Paired axial CT (left) and PSMA PET (right), 68Ga tracer. Acquired on GE Discovery 690.
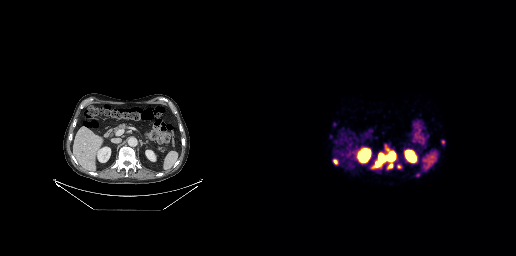
Coordinates are pixels of the whole 516×256 image, on the PET (right) panel. PSMA-avid tumor lesion bounding boxes:
| # | x0 | y0 | x1 | y1 |
|---|---|---|---|---|
| 1 | 371 | 153 | 394 | 168 |
| 2 | 333 | 159 | 338 | 164 |
| 3 | 387 | 163 | 392 | 168 |
| 4 | 441 | 140 | 444 | 144 |
Small PSMA-avid focus (2 to 4 PET voxels across) near (center x, center y): (399, 167).